Left: CT. Right: PSMA PET, same axial level, 18F tracer. Acquired on Siemens Biograph mCT Flow 20. Slice position z = -366 mm. PET matrix 200×200, 4.1 mm in-plane voxel size.
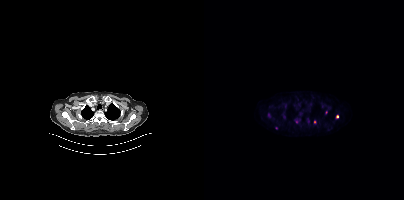
Coordinates are pixels of the whole 404×200 image, on the PET (right) panel. (showing 3 of 5 foci) Small PSMA-avid foci (2 to 4 PET voxels across) near (center x, center y): (297, 122) | (314, 122) | (337, 116).